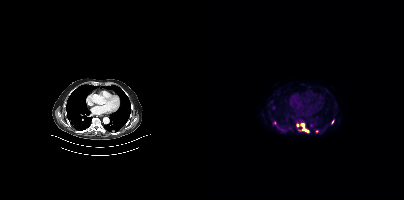
Coordinates are pixels of the whole 404×200 image, on the PET (right) panel. (showing 4 of 6 foci) PSMA-avid tumor lesion bounding box (x1, y1, x2, y2): x1=301 y1=123 x2=308 y2=132. Small PSMA-avid foci (2 to 4 PET voxels across) near (center x, center y): (332, 121) | (297, 125) | (316, 131).